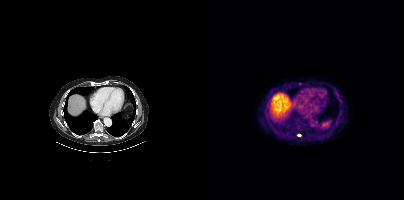
Findings: Coordinates are pixels of the whole 404×200 image, on the PET (right) panel. (showing 1 of 2 foci) Small PSMA-avid focus (2 to 4 PET voxels across) near (center x, center y): (299, 134).
- Paired axial CT (left) and PSMA PET (right), 18F tracer